- Two-panel axial: CT | PSMA PET, 18F-PSMA tracer
- PET matrix 200×200, 4.1 mm in-plane voxel size
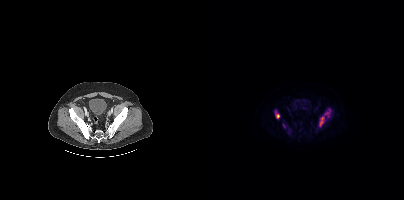
Findings: Coordinates are pixels of the whole 404×200 image, on the PET (right) panel. PSMA-avid tumor lesion bounding boxes (x1, y1, x2, y2): x1=319 y1=116 x2=324 y2=126 | x1=275 y1=111 x2=279 y2=118 | x1=325 y1=109 x2=330 y2=116.